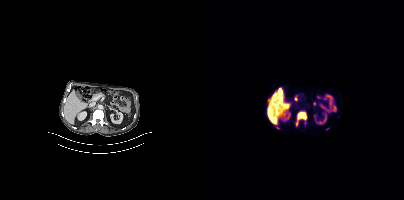
- Paired axial CT (left) and PSMA PET (right), 18F tracer
- acquired on Siemens Biograph mCT Flow 20
Findings: Coordinates are pixels of the whole 404×200 image, on the PET (right) panel. PSMA-avid tumor lesion bounding boxes (x0,y0,x1,y1): [296,112,306,125], [276,125,279,129]. Small PSMA-avid focus (2 to 4 PET voxels across) near (center x, center y): (327, 128).